Left: CT. Right: PSMA PET, same axial level, [68Ga]Ga-PSMA-11 tracer.
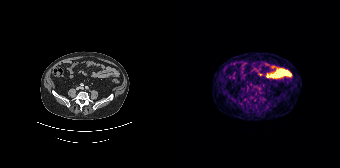
Negative for PSMA-avid disease on this slice.